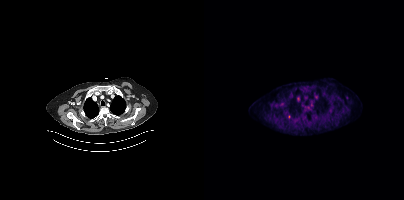
{"modality":"PSMA PET/CT","view":"axial","tracer":"[18F]PSMA-1007","image_size":[404,200],"boxes_on":"pet_panel","coord_format":"x0,y0,x1,y1","partial":true,"lesion_bboxes":[]}